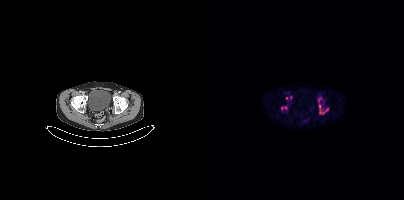
Coordinates are pixels of the whole 404×200 image, on the PET (right) panel. PSMA-avid tumor lesion bounding boxes (x0, y0)-(x1, y1): (319, 103)-(328, 114); (281, 106)-(286, 109). Small PSMA-avid foci (2 to 4 PET voxels across) near (center x, center y): (319, 99); (286, 98); (290, 97).